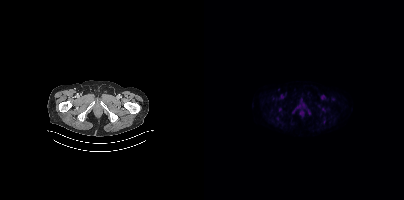
Technique: Paired axial CT (left) and PSMA PET (right), 18F tracer. slice 44 of 436. PET matrix 200×200, 4.1 mm in-plane voxel size.
Findings: This slice has no annotated PSMA-avid lesion.